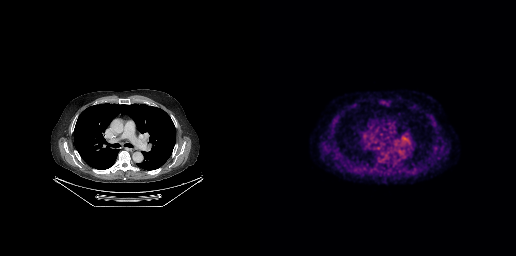
No PSMA-avid tumor lesions on this slice. Left: CT. Right: PSMA PET, same axial level, [18F]PSMA-1007 tracer. Slice 296 of 371. PET matrix 256×256, 2.7 mm in-plane voxel size.